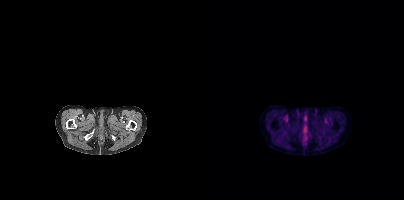
{"modality":"PSMA PET/CT","view":"axial","tracer":"18F-PSMA","image_size":[404,200],"boxes_on":"pet_panel","coord_format":"x0,y0,x1,y1","psma_avid_lesions":false}